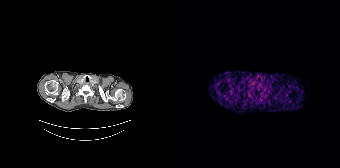
Findings: Negative for PSMA-avid disease on this slice.
Technique: Two-panel axial: CT | PSMA PET, 68Ga tracer. PET matrix 168×168, 4.1 mm in-plane voxel size.